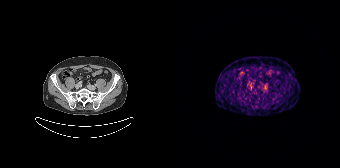
Coordinates are pixels of the whole 340×168 image, on the PET (right) panel. Small PSMA-avid focus (2 to 4 PET voxels across) near (center x, center y): (251, 87).
modality: PSMA PET/CT | tracer: 68Ga | view: axial